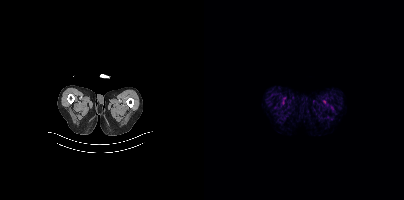
Negative for PSMA-avid disease on this slice.